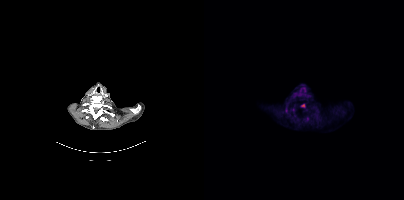
modality: PSMA PET/CT | tracer: 18F-PSMA | view: axial
Coordinates are pixels of the whole 404×200 image, on the PET (right) panel. (showing 1 of 2 foci) Small PSMA-avid focus (2 to 4 PET voxels across) near (center x, center y): (302, 105).